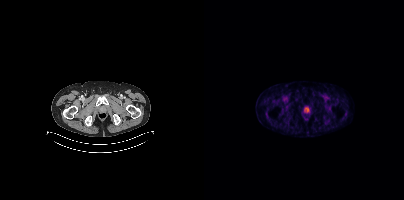
- Two-panel axial: CT | PSMA PET, 68Ga-PSMA tracer
Findings: Coordinates are pixels of the whole 404×200 image, on the PET (right) panel. Small PSMA-avid focus (2 to 4 PET voxels across) near (center x, center y): (306, 110).